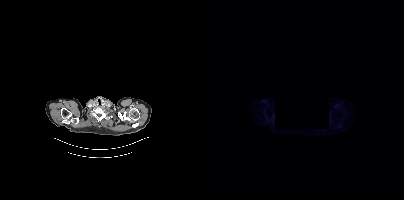
No PSMA-avid tumor lesions on this slice. An anonymization step blacked out a rectangle in this scan. Two-panel axial: CT | PSMA PET, 18F tracer.